De-identified by setting a box covering the face to black before release. Two-panel axial: CT | PSMA PET, 18F tracer. Acquired on Siemens Biograph mCT Flow 20.
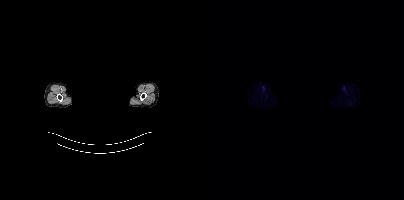
No PSMA-avid tumor lesions on this slice.